- any black rectangle over the head is a privacy mask, not anatomy
- Two-panel axial: CT | PSMA PET, 18F-PSMA tracer
- acquired on Siemens Biograph mCT Flow 20
- slice 364 of 403
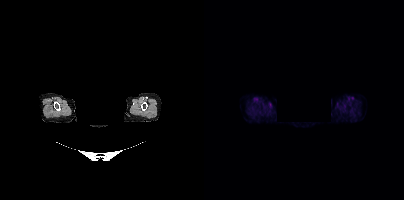
Findings: Negative for PSMA-avid disease on this slice.